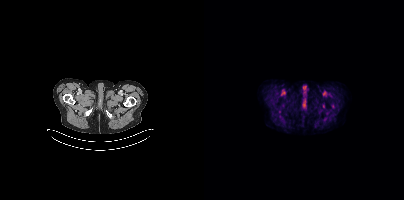
{"modality":"PSMA PET/CT","view":"axial","tracer":"18F","image_size":[404,200],"boxes_on":"pet_panel","coord_format":"x0,y0,x1,y1","psma_avid_lesions":false}